Paired axial CT (left) and PSMA PET (right), 18F-PSMA tracer. Acquired on Siemens Biograph mCT Flow 20. Slice position z = -810 mm. PET matrix 200×200, 4.1 mm in-plane voxel size.
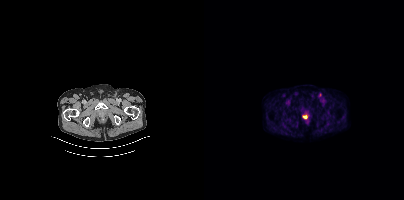
Coordinates are pixels of the whole 404×200 image, on the PET (right) panel. PSMA-avid tumor lesion bounding boxes:
| # | x0 | y0 | x1 | y1 |
|---|---|---|---|---|
| 1 | 302 | 115 | 307 | 118 |
Small PSMA-avid focus (2 to 4 PET voxels across) near (center x, center y): (320, 94).